modality: PSMA PET/CT | tracer: 18F | view: axial | PET matrix: 200×200
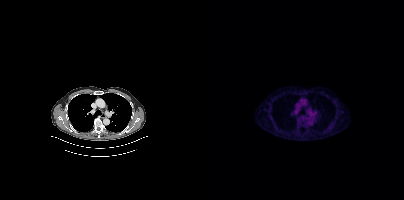
Only PSMA-avid lesion pieces thinner than 2 PET voxels on this slice (not listed).